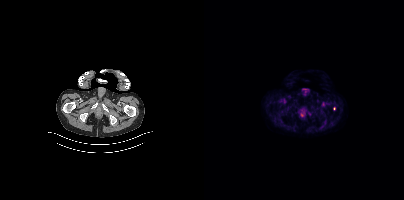
{"image_size":[404,200],"boxes_on":"pet_panel","coord_format":"x0,y0,x1,y1","lesion_bboxes":[],"small_foci_centers":[[334,108]],"modality":"PSMA PET/CT","view":"axial","tracer":"[18F]PSMA-1007"}